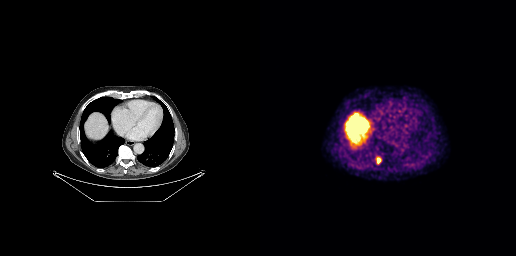
- Paired axial CT (left) and PSMA PET (right), 68Ga tracer
- slice position z = -472 mm
- PET matrix 256×256, 2.7 mm in-plane voxel size
Findings: Coordinates are pixels of the whole 516×256 image, on the PET (right) panel. PSMA-avid tumor lesion bounding box (x1, y1, x2, y2): x1=376 y1=157 x2=381 y2=163.